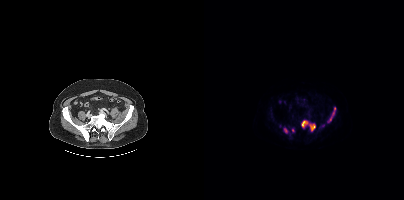
{"modality":"PSMA PET/CT","view":"axial","tracer":"18F-PSMA","image_size":[404,200],"boxes_on":"pet_panel","coord_format":"x0,y0,x1,y1","lesion_bboxes":[[301,120,315,131],[328,107,335,122],[284,128,287,132]],"small_foci_centers":[[293,130]]}